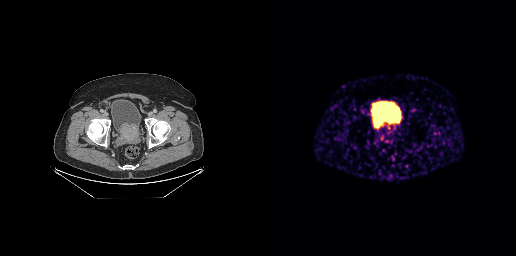
Coordinates are pixels of the whole 516×256 image, on the PET (right) panel. PSMA-avid tumor lesion bounding boxes (partial; 1 more focus not listed):
| # | x0 | y0 | x1 | y1 |
|---|---|---|---|---|
| 1 | 380 | 134 | 384 | 140 |
Small PSMA-avid foci (2 to 4 PET voxels across) near (center x, center y): (386, 140); (388, 133).
Paired axial CT (left) and PSMA PET (right), [68Ga]Ga-PSMA-11 tracer. Acquired on GE Discovery 690. PET matrix 256×256, 2.7 mm in-plane voxel size.